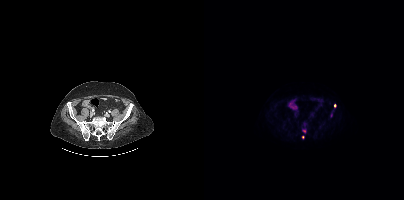
- Two-panel axial: CT | PSMA PET, [18F]PSMA-1007 tracer
- acquired on Siemens Biograph mCT Flow 20
Findings: Coordinates are pixels of the whole 404×200 image, on the PET (right) panel. (showing 1 of 2 foci) Small PSMA-avid focus (2 to 4 PET voxels across) near (center x, center y): (302, 136).